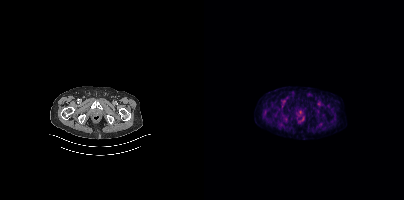
Findings: Negative for PSMA-avid disease on this slice.
- Two-panel axial: CT | PSMA PET, 18F tracer
- acquired on Siemens Biograph mCT Flow 20
- PET matrix 200×200, 4.1 mm in-plane voxel size